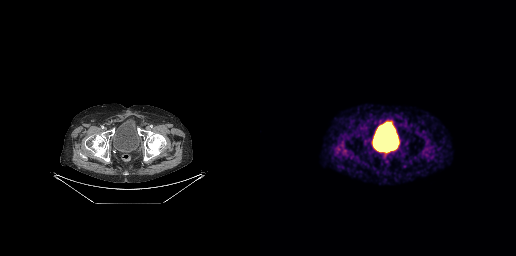
Technique: Two-panel axial: CT | PSMA PET, [68Ga]Ga-PSMA-11 tracer. PET matrix 256×256, 2.7 mm in-plane voxel size.
Findings: Negative for PSMA-avid disease on this slice.